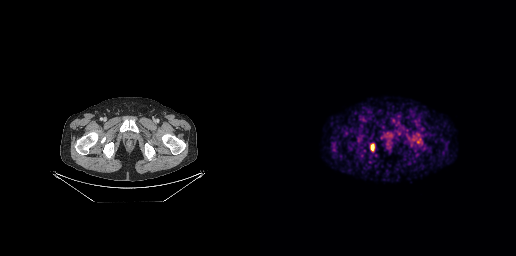
Coordinates are pixels of the whole 516×256 image, on the PET (right) panel. PSMA-avid tumor lesion bounding box (x0,y0,x1,y1): [371,144,373,150]. Left: CT. Right: PSMA PET, same axial level, 68Ga-PSMA tracer. Slice 53 of 263.